Left: CT. Right: PSMA PET, same axial level, 18F-PSMA tracer. Slice position z = -1422 mm. PET matrix 200×200, 4.1 mm in-plane voxel size.
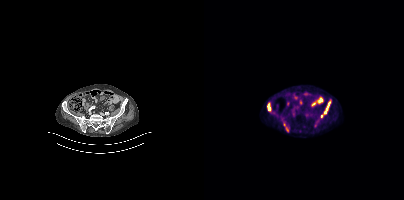
Coordinates are pixels of the whole 404×200 image, on the PET (right) panel. (showing 3 of 4 foci) PSMA-avid tumor lesion bounding boxes (x1, y1, x2, y2): x1=324 y1=102 x2=330 y2=112; x1=267 y1=104 x2=271 y2=111; x1=283 y1=123 x2=288 y2=131.